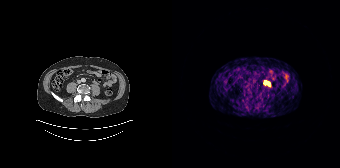
Coordinates are pixels of the whole 340×168 image, on the PET (right) panel. PSMA-avid tumor lesion bounding boxes:
| # | x0 | y0 | x1 | y1 |
|---|---|---|---|---|
| 1 | 264 | 81 | 270 | 85 |
Two-panel axial: CT | PSMA PET, 68Ga-PSMA tracer. Acquired on Siemens Biograph 64-4R TruePoint. Slice position z = -1386 mm.